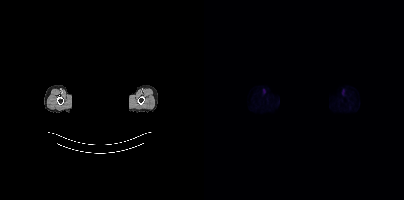
Head region blanked for anonymization (face removed).
This slice has no annotated PSMA-avid lesion.